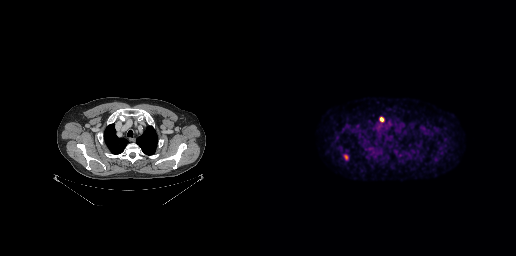
modality: PSMA PET/CT | tracer: [18F]PSMA-1007 | view: axial
Coordinates are pixels of the whole 516×256 image, on the PET (right) panel. PSMA-avid tumor lesion bounding box (x0, y0)-(x1, y1): (379, 117)-(384, 122). Small PSMA-avid focus (2 to 4 PET voxels across) near (center x, center y): (346, 157).